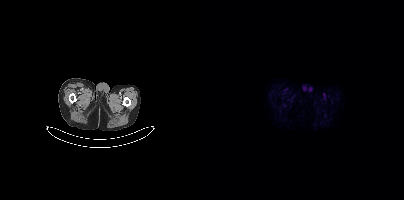
- Left: CT. Right: PSMA PET, same axial level, 18F-PSMA tracer
- acquired on Siemens Biograph mCT Flow 20
Findings: Negative for PSMA-avid disease on this slice.